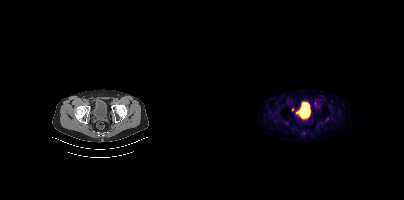
{"image_size":[404,200],"boxes_on":"pet_panel","coord_format":"x0,y0,x1,y1","partial":true,"lesion_bboxes":[],"small_foci_centers":[[292,109]],"modality":"PSMA PET/CT","view":"axial","tracer":"68Ga-PSMA"}